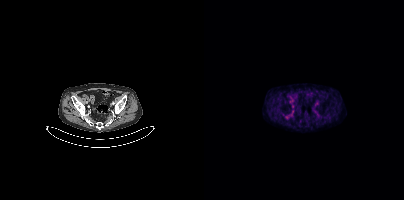
{"modality":"PSMA PET/CT","view":"axial","tracer":"18F","image_size":[404,200],"boxes_on":"pet_panel","coord_format":"x0,y0,x1,y1","psma_avid_lesions":false}